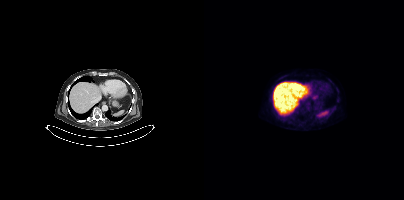
Negative for PSMA-avid disease on this slice. Two-panel axial: CT | PSMA PET, 18F-PSMA tracer. Acquired on Siemens Biograph mCT Flow 20. Slice 263 of 421.